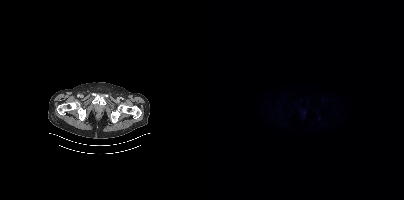
Findings: No PSMA-avid tumor lesions on this slice.
Technique: Paired axial CT (left) and PSMA PET (right), 18F-PSMA tracer. acquired on Siemens Biograph mCT Flow 20.